- the face region was removed for patient privacy by blanking a rectangle over the head
- Paired axial CT (left) and PSMA PET (right), 18F-PSMA tracer
- PET matrix 200×200, 4.1 mm in-plane voxel size
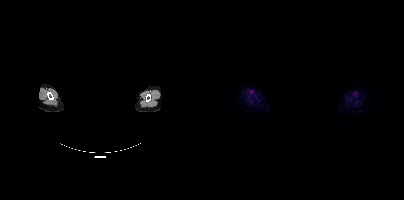
Findings: No tumor lesions annotated on this slice.